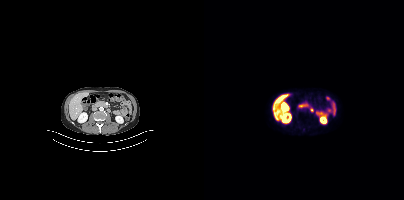
No PSMA-avid tumor lesions on this slice.